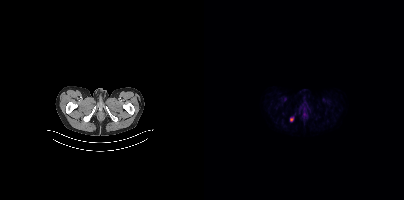
- Two-panel axial: CT | PSMA PET, 18F tracer
- acquired on Siemens Biograph mCT Flow 20
- slice position z = -906 mm
Findings: Coordinates are pixels of the whole 404×200 image, on the PET (right) panel. Small PSMA-avid focus (2 to 4 PET voxels across) near (center x, center y): (290, 119).